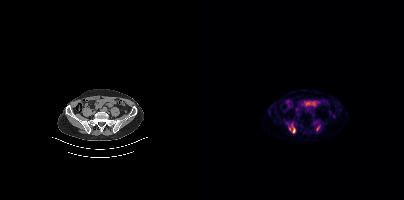
Technique: Paired axial CT (left) and PSMA PET (right), 68Ga tracer. acquired on Siemens Biograph mCT Flow 20. slice 114 of 409. PET matrix 200×200, 4.1 mm in-plane voxel size.
Findings: Coordinates are pixels of the whole 404×200 image, on the PET (right) panel. PSMA-avid tumor lesion bounding box (x1, y1, x2, y2): x1=292 y1=126 x2=295 y2=132. Small PSMA-avid foci (2 to 4 PET voxels across) near (center x, center y): (289, 129) | (317, 128).